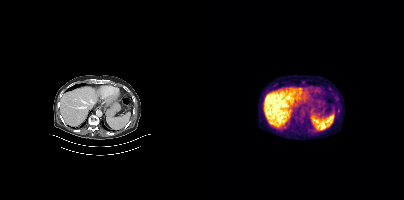
This slice has no annotated PSMA-avid lesion.